- Two-panel axial: CT | PSMA PET, 18F tracer
- acquired on Siemens Biograph mCT Flow 20
- slice 282 of 438
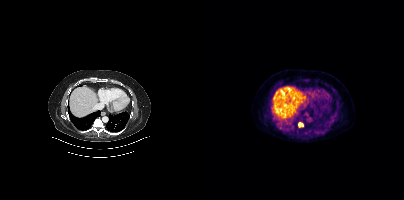
Findings: Coordinates are pixels of the whole 404×200 image, on the PET (right) panel. Small PSMA-avid focus (2 to 4 PET voxels across) near (center x, center y): (300, 124).